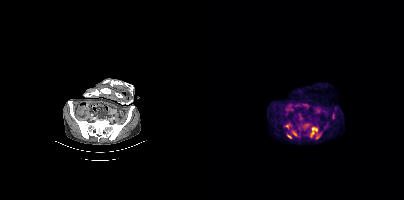
Technique: Paired axial CT (left) and PSMA PET (right), [18F]PSMA-1007 tracer.
Findings: Coordinates are pixels of the whole 404×200 image, on the PET (right) panel. PSMA-avid tumor lesion bounding boxes (x1, y1, x2, y2): x1=309 y1=126 x2=321 y2=139; x1=291 y1=129 x2=299 y2=136; x1=332 y1=113 x2=334 y2=118; x1=304 y1=124 x2=308 y2=128; x1=287 y1=134 x2=291 y2=138. Small PSMA-avid foci (2 to 4 PET voxels across) near (center x, center y): (287, 126); (299, 128).